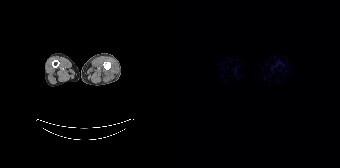
Findings: No PSMA-avid tumor lesions on this slice.
Technique: Two-panel axial: CT | PSMA PET, 18F tracer.